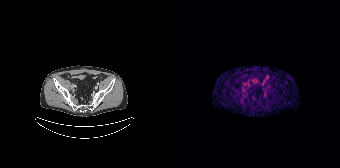
No PSMA-avid tumor lesions on this slice.